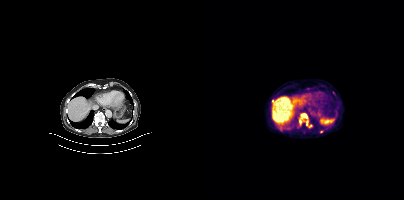
Coordinates are pixels of the whole 404×200 image, on the PET (right) panel. PSMA-avid tumor lesion bounding boxes (x0,y0,x1,y1): [299,113,311,127]; [331,118,334,123]. Small PSMA-avid foci (2 to 4 PET voxels across) near (center x, center y): (321, 131); (272, 100).